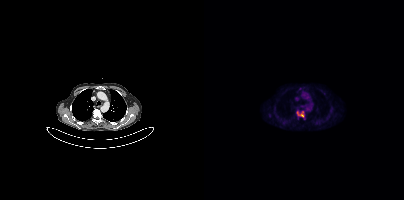
Findings: Coordinates are pixels of the whole 404×200 image, on the PET (right) panel. PSMA-avid tumor lesion bounding box (x0,y0,x1,y1): [296,111,304,117].
- Two-panel axial: CT | PSMA PET, [18F]PSMA-1007 tracer
- PET matrix 200×200, 4.1 mm in-plane voxel size